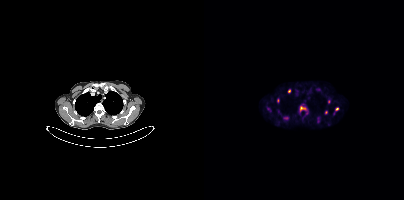
Coordinates are pixels of the whole 404×200 image, on the PET (right) panel. (showing 9 of 12 foci) PSMA-avid tumor lesion bounding boxes (x0,y0,x1,y1): [299,106,307,112]; [335,107,339,111]; [283,117,288,119]; [288,89,290,93]; [277,98,279,102]; [318,118,319,122]. Small PSMA-avid foci (2 to 4 PET voxels across) near (center x, center y): (329, 101); (326, 112); (268, 108).
modality: PSMA PET/CT | tracer: 18F-PSMA | view: axial